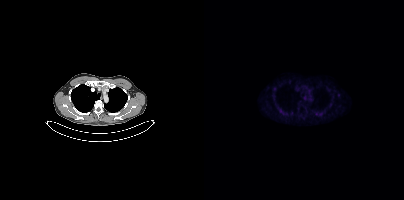
Findings: Negative for PSMA-avid disease on this slice.
Technique: Left: CT. Right: PSMA PET, same axial level, 18F-PSMA tracer. acquired on Siemens Biograph mCT Flow 20.